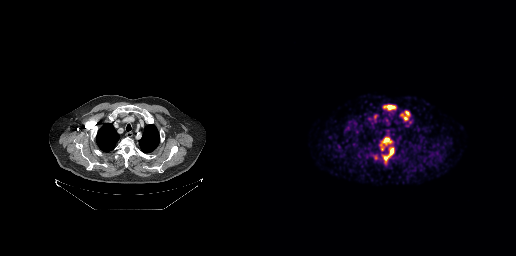
Findings: Coordinates are pixels of the whole 516×256 image, on the PET (right) panel. (showing 5 of 6 foci) PSMA-avid tumor lesion bounding boxes (x0, y0)-(x1, y1): (380, 136)-(392, 150) | (382, 146)-(394, 163) | (383, 104)-(396, 110) | (401, 111)-(409, 120). Small PSMA-avid focus (2 to 4 PET voxels across) near (center x, center y): (376, 157).
- Two-panel axial: CT | PSMA PET, 68Ga-PSMA tracer